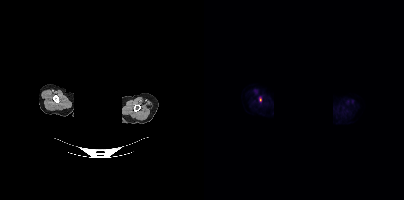
{"image_size":[404,200],"boxes_on":"pet_panel","coord_format":"x0,y0,x1,y1","lesion_bboxes":[[259,97,261,101]],"modality":"PSMA PET/CT","view":"axial","tracer":"18F","deidentification":"privacy mask over head"}